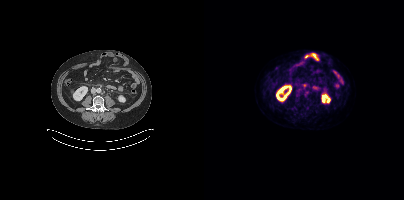
Coordinates are pixels of the whole 404×200 image, on the PET (right) panel. PSMA-avid tumor lesion bounding box (x1, y1, x2, y2): x1=304 y1=91 x2=309 y2=96.